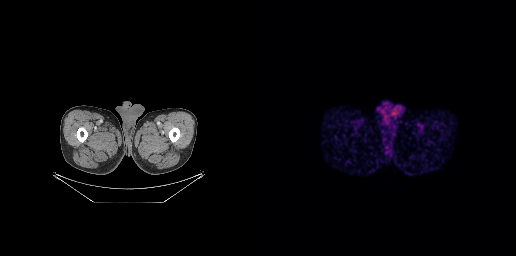
No PSMA-avid tumor lesions on this slice.